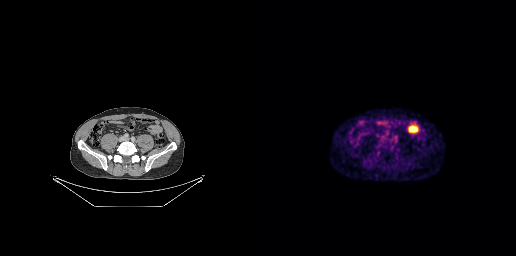
This slice has no annotated PSMA-avid lesion.